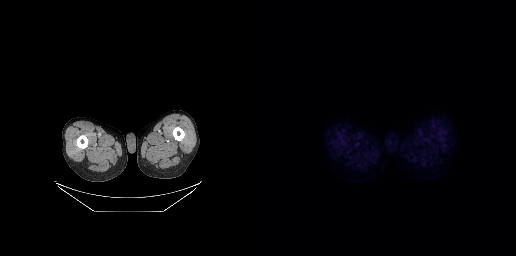
Negative for PSMA-avid disease on this slice.
modality: PSMA PET/CT | tracer: [18F]PSMA-1007 | view: axial | PET matrix: 256×256